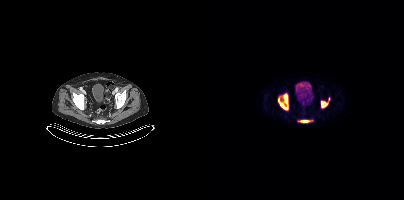
Coordinates are pixels of the whole 404×200 image, on the PET (right) panel. (showing 3 of 4 foci) PSMA-avid tumor lesion bounding boxes (x0,y0,x1,y1): [278,94,288,109] [321,101,327,107] [300,120,309,122].